modality: PSMA PET/CT | tracer: 18F-PSMA | view: axial
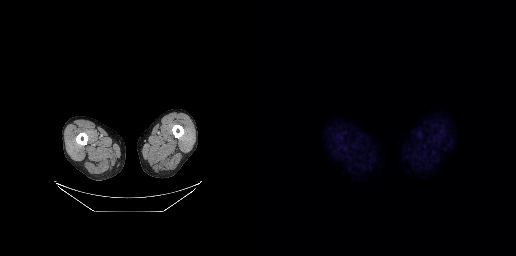
No tumor lesions annotated on this slice.